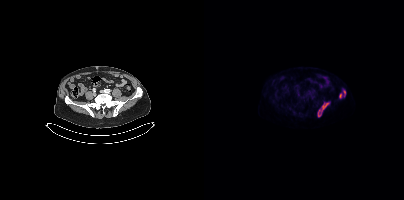
modality: PSMA PET/CT | tracer: 18F | view: axial | PET matrix: 200×200
Coordinates are pixels of the whole 404×200 image, on the PET (right) panel. PSMA-avid tumor lesion bounding boxes (x0, y0)-(x1, y1): (318, 102)-(329, 117) / (339, 90)-(345, 98).